Left: CT. Right: PSMA PET, same axial level, [18F]PSMA-1007 tracer. Acquired on Siemens Biograph mCT Flow 20. Slice 5 of 433. PET matrix 200×200, 4.1 mm in-plane voxel size.
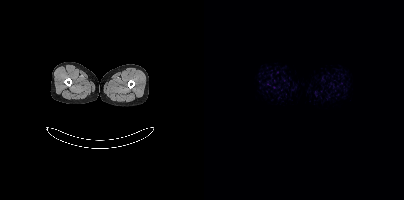
No PSMA-avid tumor lesions on this slice.